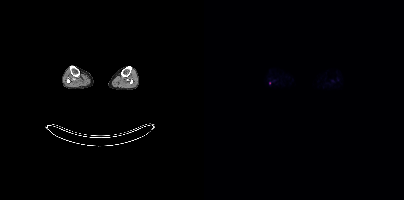
Coordinates are pixels of the whole 404×200 image, on the PET (right) panel. Small PSMA-avid focus (2 to 4 PET voxels across) near (center x, center y): (269, 82).